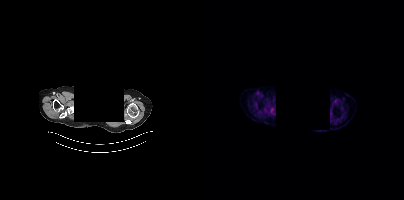
Technique: Left: CT. Right: PSMA PET, same axial level, [18F]PSMA-1007 tracer. acquired on Siemens Biograph mCT Flow 20. PET matrix 200×200, 4.1 mm in-plane voxel size.
Note: A rectangle over the head was blacked out to remove identifiable facial features.
Findings: No PSMA-avid tumor lesions on this slice.